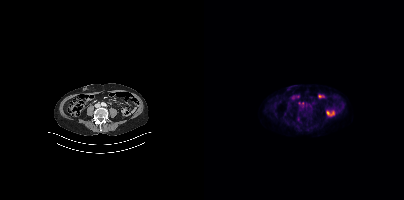
Findings: Only PSMA-avid lesion pieces thinner than 2 PET voxels on this slice (not listed).
Technique: Two-panel axial: CT | PSMA PET, [18F]PSMA-1007 tracer. slice position z = -1321 mm.